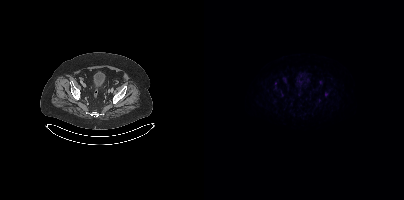
Findings: Coordinates are pixels of the whole 404×200 image, on the PET (right) panel. Small PSMA-avid focus (2 to 4 PET voxels across) near (center x, center y): (326, 94).
- Left: CT. Right: PSMA PET, same axial level, [18F]PSMA-1007 tracer
- acquired on Siemens Biograph mCT Flow 20
- slice position z = -787 mm
- PET matrix 200×200, 4.1 mm in-plane voxel size